- Left: CT. Right: PSMA PET, same axial level, 18F tracer
- slice position z = -1018 mm
- PET matrix 200×200, 4.1 mm in-plane voxel size
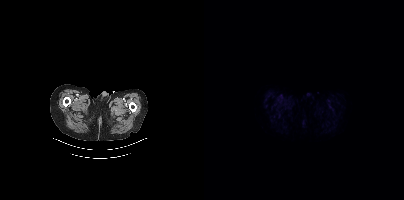
Findings: Negative for PSMA-avid disease on this slice.